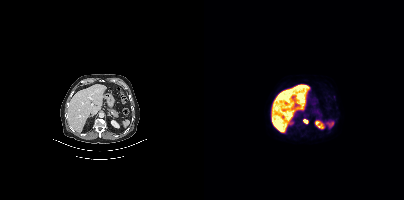
Coordinates are pixels of the whole 404×200 image, on the PET (right) panel. Small PSMA-avid focus (2 to 4 PET voxels across) near (center x, center y): (305, 120). Left: CT. Right: PSMA PET, same axial level, 18F-PSMA tracer.